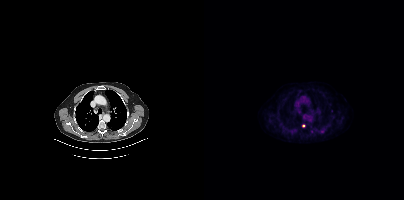
Technique: Two-panel axial: CT | PSMA PET, 18F tracer. acquired on Siemens Biograph mCT Flow 20. slice 310 of 401. PET matrix 200×200, 4.1 mm in-plane voxel size.
Findings: Coordinates are pixels of the whole 404×200 image, on the PET (right) panel. Small PSMA-avid focus (2 to 4 PET voxels across) near (center x, center y): (303, 125).